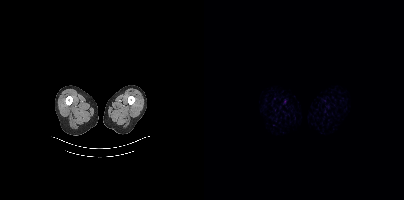
modality: PSMA PET/CT | tracer: 18F | view: axial | PET matrix: 200×200
No tumor lesions annotated on this slice.